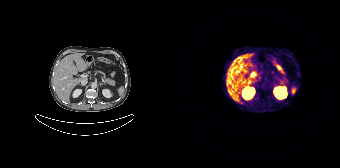
Paired axial CT (left) and PSMA PET (right), 68Ga-PSMA tracer. Slice 87 of 165. PET matrix 168×168, 4.1 mm in-plane voxel size. No tumor lesions annotated on this slice.